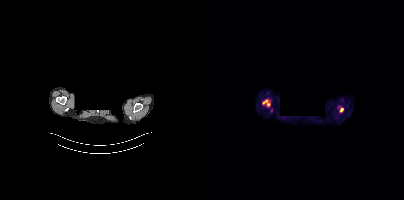
Head region blanked for anonymization (face removed).
Negative for PSMA-avid disease on this slice.